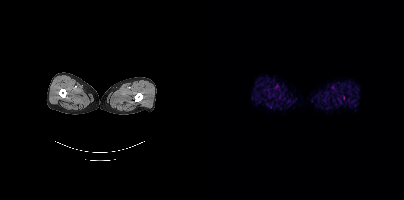
{"modality":"PSMA PET/CT","view":"axial","tracer":"18F-PSMA","image_size":[404,200],"boxes_on":"pet_panel","coord_format":"x0,y0,x1,y1","psma_avid_lesions":false}